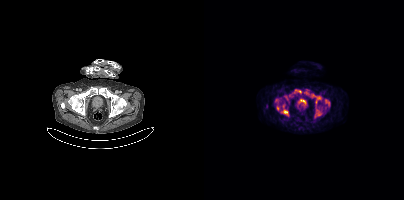
{"image_size":[404,200],"boxes_on":"pet_panel","coord_format":"x0,y0,x1,y1","partial":true,"lesion_bboxes":[[284,92,293,100],[281,109,287,114],[316,96,320,103],[296,90,301,93],[325,100,329,104],[277,106,278,110]],"small_foci_centers":[[318,113],[283,106]],"modality":"PSMA PET/CT","view":"axial","tracer":"[18F]PSMA-1007"}